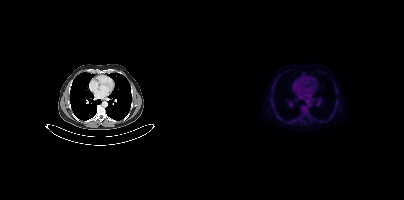
Two-panel axial: CT | PSMA PET, 18F-PSMA tracer. Negative for PSMA-avid disease on this slice.